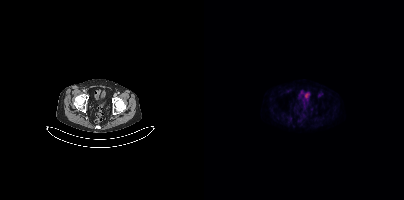
{"image_size":[404,200],"boxes_on":"pet_panel","coord_format":"x0,y0,x1,y1","psma_avid_lesions":false,"modality":"PSMA PET/CT","view":"axial","tracer":"18F"}